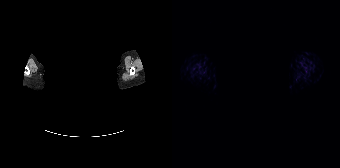
modality: PSMA PET/CT | tracer: 68Ga-PSMA | view: axial | de-identification: head region blanked (face removed)
No PSMA-avid tumor lesions on this slice.